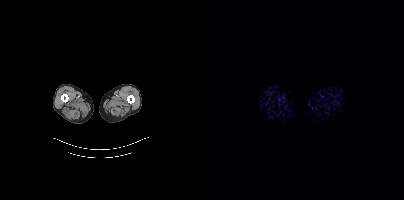
Negative for PSMA-avid disease on this slice.